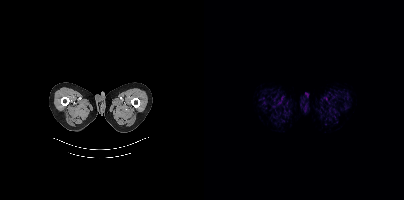
Findings: This slice has no annotated PSMA-avid lesion.
- Two-panel axial: CT | PSMA PET, 18F tracer
- slice position z = -1661 mm
- PET matrix 200×200, 4.1 mm in-plane voxel size